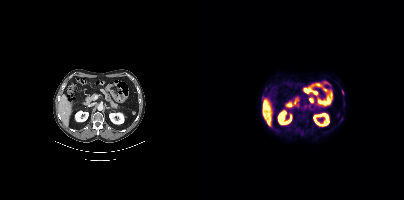
modality: PSMA PET/CT | tracer: 18F | view: axial
Coordinates are pixels of the whole 404×200 image, on the PET (right) panel. (showing 1 of 2 foci) PSMA-avid tumor lesion bounding box (x1, y1, x2, y2): x1=342 y1=90 x2=343 y2=94.